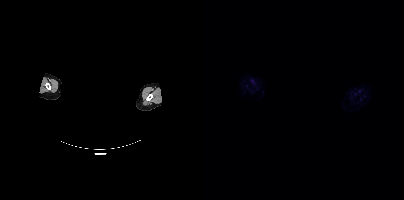
This slice has no annotated PSMA-avid lesion.
redaction: face masked with black rectangle | modality: PSMA PET/CT | tracer: 18F | view: axial